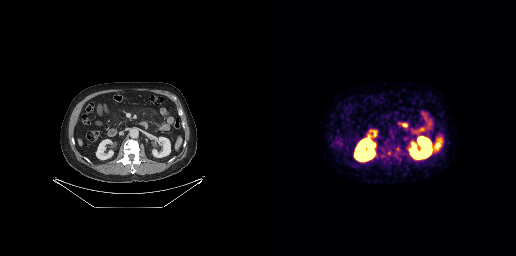
No PSMA-avid tumor lesions on this slice. Left: CT. Right: PSMA PET, same axial level, 68Ga tracer. Acquired on GE Discovery 690. PET matrix 256×256, 2.7 mm in-plane voxel size.